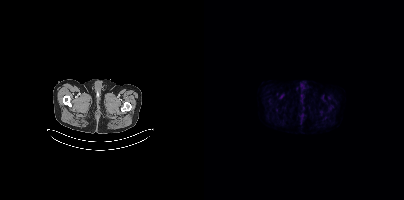
Paired axial CT (left) and PSMA PET (right), 18F-PSMA tracer. Slice position z = -1510 mm. Negative for PSMA-avid disease on this slice.